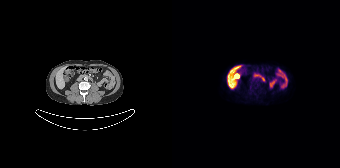
No tumor lesions annotated on this slice.